- Paired axial CT (left) and PSMA PET (right), [18F]PSMA-1007 tracer
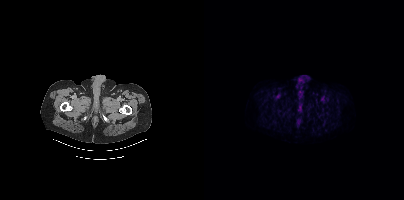
Findings: Coordinates are pixels of the whole 404×200 image, on the PET (right) panel. PSMA-avid tumor lesion bounding box (x0,y0,x1,y1): [325,97,328,101].